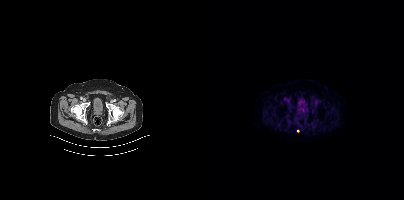
Findings: Coordinates are pixels of the whole 404×200 image, on the PET (right) panel. Small PSMA-avid focus (2 to 4 PET voxels across) near (center x, center y): (297, 130).
- Paired axial CT (left) and PSMA PET (right), 18F-PSMA tracer
- slice 89 of 405